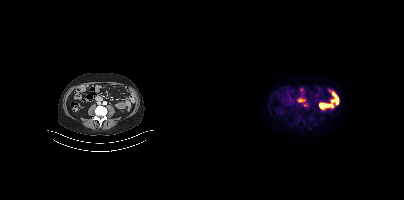
Technique: Paired axial CT (left) and PSMA PET (right), 18F-PSMA tracer.
Findings: Only PSMA-avid lesion pieces thinner than 2 PET voxels on this slice (not listed).